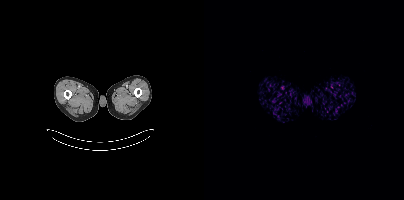
- Paired axial CT (left) and PSMA PET (right), [68Ga]Ga-PSMA-11 tracer
Findings: Negative for PSMA-avid disease on this slice.